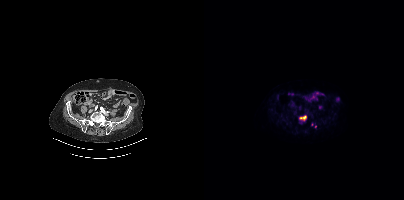
Findings: Coordinates are pixels of the whole 404×200 image, on the PET (right) panel. PSMA-avid tumor lesion bounding box (x0, y0)-(x1, y1): (299, 115)-(306, 121). Small PSMA-avid foci (2 to 4 PET voxels across) near (center x, center y): (312, 124) | (315, 126).
Technique: Paired axial CT (left) and PSMA PET (right), 18F tracer. slice position z = -838 mm.